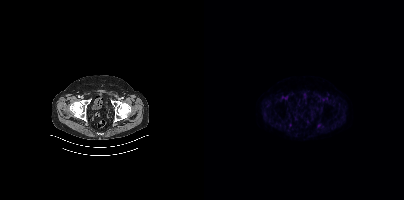
- Paired axial CT (left) and PSMA PET (right), 18F-PSMA tracer
- acquired on Siemens Biograph mCT Flow 20
- PET matrix 200×200, 4.1 mm in-plane voxel size
Findings: This slice has no annotated PSMA-avid lesion.